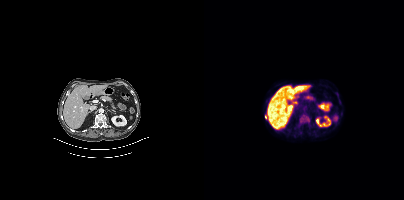
{"modality":"PSMA PET/CT","view":"axial","tracer":"18F","image_size":[404,200],"boxes_on":"pet_panel","coord_format":"x0,y0,x1,y1","lesion_bboxes":[[300,114,309,123]],"small_foci_centers":[[265,117]]}